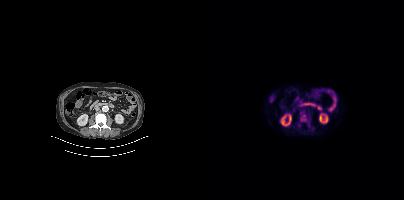
{"image_size":[404,200],"boxes_on":"pet_panel","coord_format":"x0,y0,x1,y1","lesion_bboxes":[[300,110,309,126]],"small_foci_centers":[[299,125]],"modality":"PSMA PET/CT","view":"axial","tracer":"[18F]PSMA-1007"}